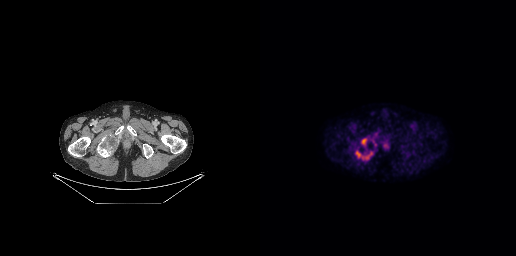
- Two-panel axial: CT | PSMA PET, 18F-PSMA tracer
- acquired on GE Discovery 690
- slice 52 of 263
Findings: Coordinates are pixels of the whole 516×256 image, on the PET (right) panel. (showing 2 of 3 foci) PSMA-avid tumor lesion bounding boxes (x0, y0)-(x1, y1): (355, 151)-(372, 159); (361, 138)-(366, 145).